Paired axial CT (left) and PSMA PET (right), [18F]PSMA-1007 tracer. Slice 339 of 431. PET matrix 200×200, 4.1 mm in-plane voxel size.
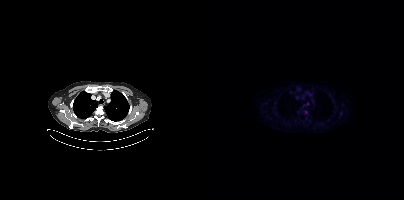
Coordinates are pixels of the whole 404×200 image, on the PET (right) panel. (showing 4 of 5 foci) Small PSMA-avid foci (2 to 4 PET voxels across) near (center x, center y): (306, 112); (290, 92); (305, 118); (307, 103).